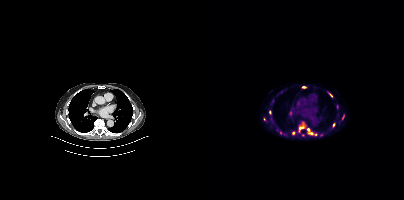
Coordinates are pixels of the whole 404×200 image, on the PET (right) panel. (showing 11 of 12 foci) PSMA-avid tumor lesion bounding boxes (x0, y0)-(x1, y1): (328, 92)-(332, 97) / (269, 110)-(270, 114). Small PSMA-avid foci (2 to 4 PET voxels across) near (center x, center y): (293, 132) / (334, 124) / (300, 127) / (343, 117) / (308, 129) / (303, 86) / (264, 119) / (280, 132) / (311, 133).